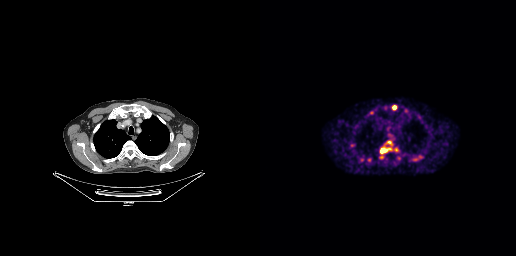
Coordinates are pixels of the whole 516×256 image, on the PET (right) panel. PSMA-avid tumor lesion bounding boxes (x0, y0)-(x1, y1): (380, 148)-(387, 153) | (395, 147)-(398, 151). Small PSMA-avid foci (2 to 4 PET voxels across) near (center x, center y): (381, 156) | (398, 157) | (371, 112) | (389, 142) | (394, 107) | (389, 148) | (361, 160).